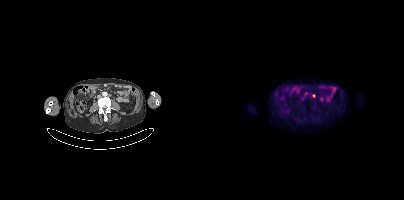
Two-panel axial: CT | PSMA PET, [18F]PSMA-1007 tracer. Slice 161 of 417. Coordinates are pixels of the whole 404×200 image, on the PET (right) panel. Small PSMA-avid foci (2 to 4 PET voxels across) near (center x, center y): (313, 95); (305, 93).